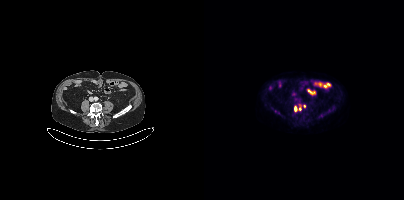
{"modality":"PSMA PET/CT","view":"axial","tracer":"18F","image_size":[404,200],"boxes_on":"pet_panel","coord_format":"x0,y0,x1,y1","lesion_bboxes":[[294,106,296,111]],"small_foci_centers":[[304,106],[300,109]]}